Paired axial CT (left) and PSMA PET (right), [18F]PSMA-1007 tracer.
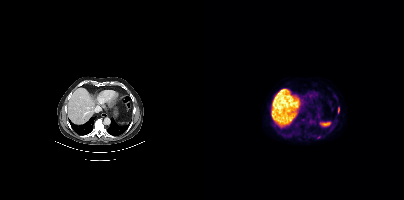
Coordinates are pixels of the whole 404×200 image, on the PET (right) panel. PSMA-avid tumor lesion bounding boxes:
| # | x0 | y0 | x1 | y1 |
|---|---|---|---|---|
| 1 | 338 | 108 | 339 | 112 |